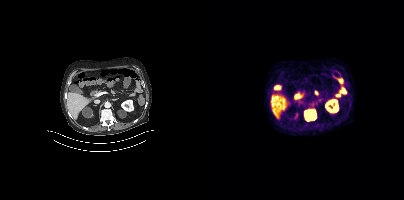
Coordinates are pixels of the whole 404×200 image, on the PET (right) panel. PSMA-avid tumor lesion bounding box (x0,y0,x1,y1): [304,109,316,121].